Any black rectangle over the head is a privacy mask, not anatomy. Left: CT. Right: PSMA PET, same axial level, 18F tracer. Slice position z = -903 mm.
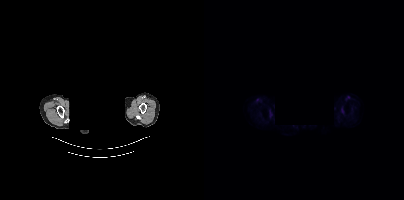
This slice has no annotated PSMA-avid lesion.